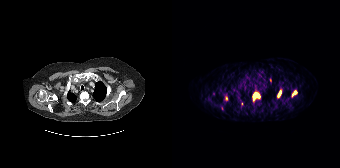
Findings: Coordinates are pixels of the whole 340×168 image, on the PET (right) panel. (showing 5 of 7 foci) PSMA-avid tumor lesion bounding boxes (x0,y0,x1,y1): [252,92,260,101]; [277,89,281,98]; [291,90,297,97]. Small PSMA-avid foci (2 to 4 PET voxels across) near (center x, center y): (226, 98); (270, 79).
- Paired axial CT (left) and PSMA PET (right), 68Ga tracer
- slice position z = -948 mm
- PET matrix 168×168, 4.1 mm in-plane voxel size